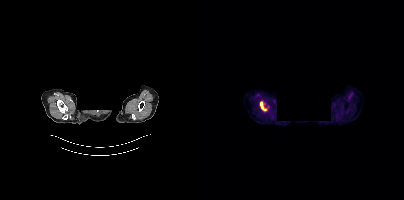
Findings: Coordinates are pixels of the whole 404×200 image, on the PET (right) panel. PSMA-avid tumor lesion bounding box (x0,y0,x1,y1): [260,102,266,110].
- Two-panel axial: CT | PSMA PET, 18F tracer
- any black rectangle over the head is a privacy mask, not anatomy